Paired axial CT (left) and PSMA PET (right), 18F-PSMA tracer. Acquired on Siemens Biograph mCT Flow 20.
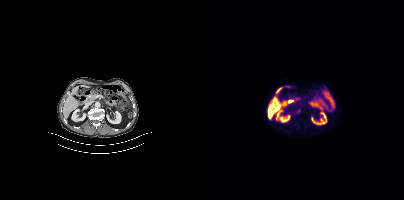
Only PSMA-avid lesion pieces thinner than 2 PET voxels on this slice (not listed).